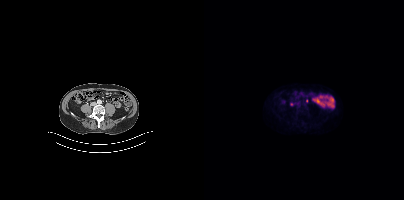
Technique: Paired axial CT (left) and PSMA PET (right), [18F]PSMA-1007 tracer.
Findings: Coordinates are pixels of the whole 404×200 image, on the PET (right) panel. (showing 1 of 2 foci) Small PSMA-avid focus (2 to 4 PET voxels across) near (center x, center y): (291, 104).